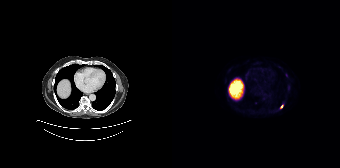
Two-panel axial: CT | PSMA PET, [18F]PSMA-1007 tracer. Acquired on Siemens Biograph 64-4R TruePoint. Slice position z = -750 mm. PET matrix 168×168, 4.1 mm in-plane voxel size.
Coordinates are pixels of the whole 340×168 image, on the PET (right) panel. PSMA-avid tumor lesion bounding boxes (partial; 1 more focus not listed):
| # | x0 | y0 | x1 | y1 |
|---|---|---|---|---|
| 1 | 280 | 104 | 283 | 108 |